modality: PSMA PET/CT | tracer: [18F]PSMA-1007 | view: axial | PET matrix: 200×200
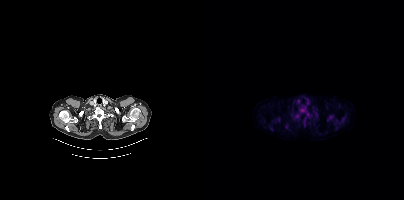
Coordinates are pixels of the whole 404×200 image, on the PET (right) panel. PSMA-avid tumor lesion bounding box (x0,y0,x1,y1): [300,108,304,112]. Small PSMA-avid focus (2 to 4 PET voxels across) near (center x, center y): (286, 126).